- Two-panel axial: CT | PSMA PET, [18F]PSMA-1007 tracer
- acquired on Siemens Biograph mCT Flow 20
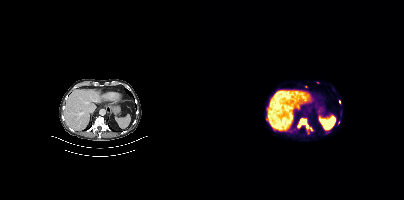
Findings: Coordinates are pixels of the whole 404×200 image, on the PET (right) panel. (showing 5 of 7 foci) PSMA-avid tumor lesion bounding box (x0,y0,x1,y1): [298,118,312,130]. Small PSMA-avid foci (2 to 4 PET voxels across) near (center x, center y): (339, 101) (318, 82) (338, 122) (305, 86).